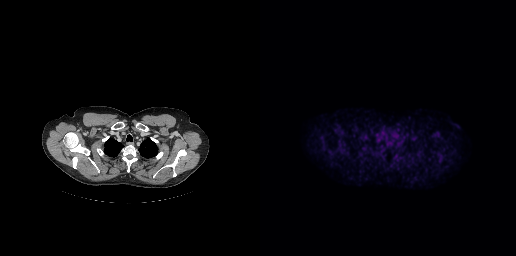
{"modality":"PSMA PET/CT","view":"axial","tracer":"18F-PSMA","image_size":[516,256],"boxes_on":"pet_panel","coord_format":"x0,y0,x1,y1","psma_avid_lesions":false}